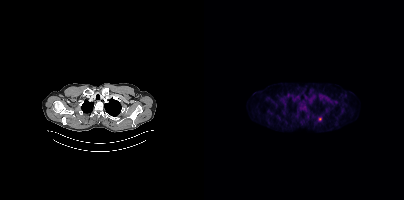
{"modality":"PSMA PET/CT","view":"axial","tracer":"18F","image_size":[404,200],"boxes_on":"pet_panel","coord_format":"x0,y0,x1,y1","lesion_bboxes":[],"small_foci_centers":[[319,118]]}